Left: CT. Right: PSMA PET, same axial level, [68Ga]Ga-PSMA-11 tracer. Acquired on Siemens Biograph mCT Flow 20. PET matrix 200×200, 4.1 mm in-plane voxel size.
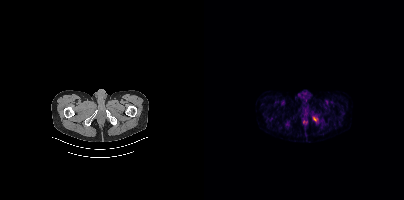
Coordinates are pixels of the whole 404×200 image, on the PET (right) panel. Small PSMA-avid focus (2 to 4 PET voxels across) near (center x, center y): (314, 118).